- Two-panel axial: CT | PSMA PET, 18F-PSMA tracer
- acquired on Siemens Biograph mCT Flow 20
- slice position z = -268 mm
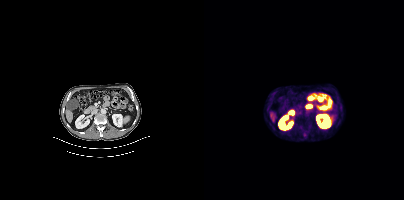
Findings: Coordinates are pixels of the whole 404×200 image, on the PET (right) panel. (showing 4 of 5 foci) PSMA-avid tumor lesion bounding boxes (x1, y1, x2, y2): x1=302 y1=132 x2=307 y2=138; x1=304 y1=115 x2=309 y2=120; x1=308 y1=122 x2=311 y2=126. Small PSMA-avid focus (2 to 4 PET voxels across) near (center x, center y): (301, 126).